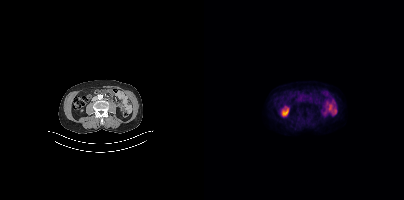
modality: PSMA PET/CT | tracer: 18F-PSMA | view: axial
Only PSMA-avid lesion pieces thinner than 2 PET voxels on this slice (not listed).